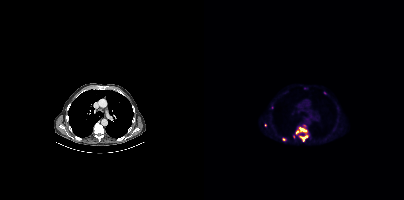
Technique: Two-panel axial: CT | PSMA PET, 18F-PSMA tracer. PET matrix 200×200, 4.1 mm in-plane voxel size.
Findings: Coordinates are pixels of the whole 404×200 image, on the PET (right) panel. (showing 6 of 8 foci) PSMA-avid tumor lesion bounding boxes (x0, y0)-(x1, y1): (297, 125)-(307, 132) | (301, 135)-(307, 141). Small PSMA-avid foci (2 to 4 PET voxels across) near (center x, center y): (325, 93) | (283, 139) | (272, 107) | (265, 124).